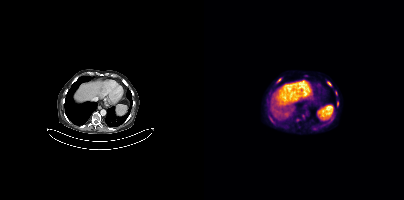
Findings: Coordinates are pixels of the whole 404×200 image, on the PET (right) panel. (showing 7 of 9 foci) PSMA-avid tumor lesion bounding boxes (x1, y1, x2, y2): x1=270 y1=120 x2=275 y2=123 | x1=277 y1=78 x2=280 y2=82 | x1=327 y1=82 x2=331 y2=85 | x1=337 y1=101 x2=338 y2=106 | x1=331 y1=105 x2=333 y2=109. Small PSMA-avid foci (2 to 4 PET voxels across) near (center x, center y): (303, 116) | (303, 79).
Technique: Left: CT. Right: PSMA PET, same axial level, [18F]PSMA-1007 tracer. PET matrix 200×200, 4.1 mm in-plane voxel size.